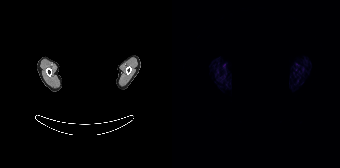
- any black rectangle over the head is a privacy mask, not anatomy
- Left: CT. Right: PSMA PET, same axial level, 68Ga tracer
- PET matrix 168×168, 4.1 mm in-plane voxel size
Findings: Negative for PSMA-avid disease on this slice.